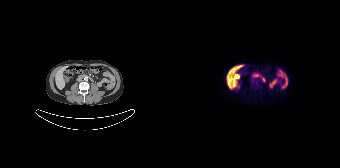
Two-panel axial: CT | PSMA PET, 18F-PSMA tracer. Acquired on Siemens Biograph 64-4R TruePoint. No PSMA-avid tumor lesions on this slice.